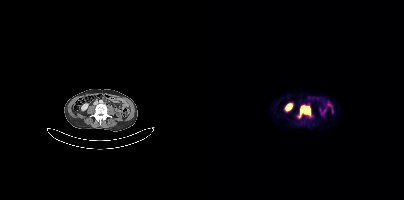
Coordinates are pixels of the whole 404×200 image, on the PET (right) panel. PSMA-avid tumor lesion bounding boxes:
| # | x0 | y0 | x1 | y1 |
|---|---|---|---|---|
| 1 | 299 | 104 | 310 | 117 |
Paired axial CT (left) and PSMA PET (right), 68Ga tracer. Acquired on Siemens Biograph mCT Flow 20. Slice 133 of 393. PET matrix 200×200, 4.1 mm in-plane voxel size.